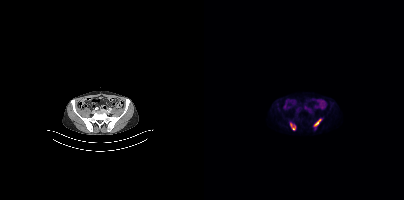
Coordinates are pixels of the whole 404×200 image, on the PET (right) panel. PSMA-avid tumor lesion bounding boxes (x0,y0,x1,y1): [290,122,295,130], [314,119,320,126].